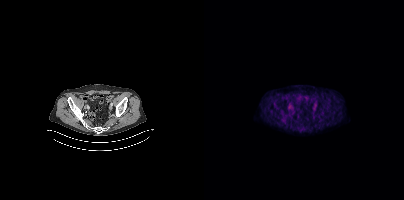
{"modality":"PSMA PET/CT","view":"axial","tracer":"[18F]PSMA-1007","image_size":[404,200],"boxes_on":"pet_panel","coord_format":"x0,y0,x1,y1","psma_avid_lesions":false}